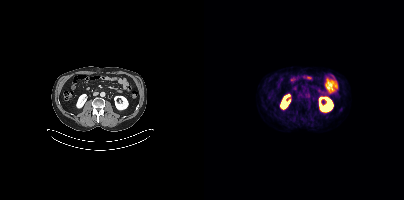
This slice has no annotated PSMA-avid lesion.
modality: PSMA PET/CT | tracer: 18F-PSMA | view: axial | PET matrix: 200×200